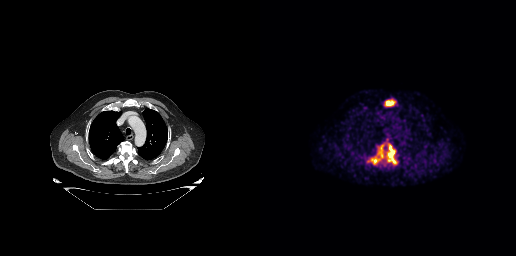
Coordinates are pixels of the whole 516×256 image, on the PET (right) panel. PSMA-avid tumor lesion bounding boxes (x0, y0)-(x1, y1): (367, 143)-(397, 165) / (385, 99)-(395, 106).